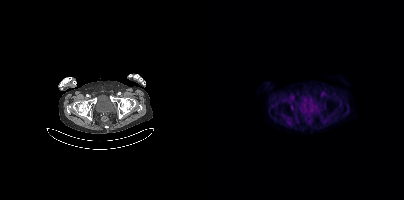
Findings: No tumor lesions annotated on this slice.
- Two-panel axial: CT | PSMA PET, 18F tracer
- slice position z = -1543 mm